- de-identified by setting a box covering the face to black before release
- Left: CT. Right: PSMA PET, same axial level, 68Ga tracer
- acquired on Siemens Biograph mCT Flow 20
- slice position z = 1007 mm
- PET matrix 200×200, 4.1 mm in-plane voxel size
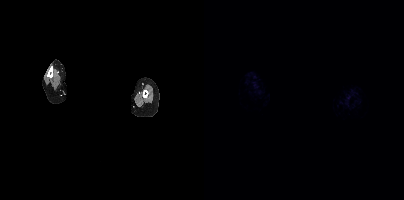
Findings: Negative for PSMA-avid disease on this slice.